Two-panel axial: CT | PSMA PET, 18F tracer. Acquired on Siemens Biograph mCT Flow 20. Slice position z = -1214 mm.
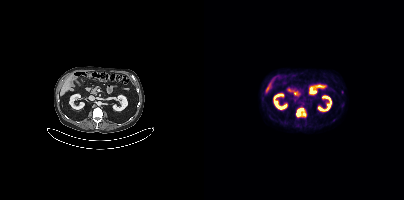
Coordinates are pixels of the whole 404×200 image, on the PET (right) panel. PSMA-avid tumor lesion bounding boxes:
| # | x0 | y0 | x1 | y1 |
|---|---|---|---|---|
| 1 | 296 | 108 | 305 | 117 |